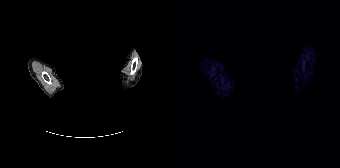
Facial anatomy redacted by setting a rectangular region of the head to black. Two-panel axial: CT | PSMA PET, [68Ga]Ga-PSMA-11 tracer. Slice position z = 104 mm. No PSMA-avid tumor lesions on this slice.